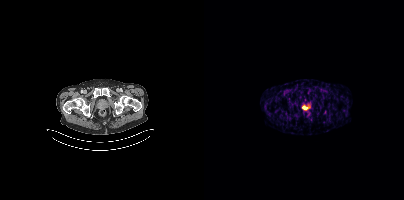
Coordinates are pixels of the whole 404×200 image, on the PET (right) panel. PSMA-avid tumor lesion bounding box (x1, y1, x2, y2): x1=302 y1=107 x2=307 y2=109.